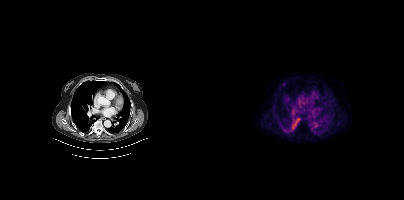
Left: CT. Right: PSMA PET, same axial level, 18F tracer. Coordinates are pixels of the whole 404×200 image, on the PET (right) panel. Small PSMA-avid focus (2 to 4 PET voxels across) near (center x, center y): (284, 84).